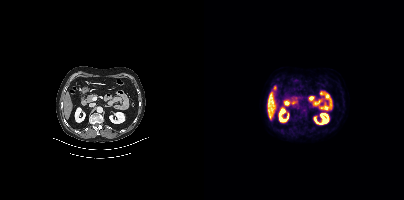
{"modality":"PSMA PET/CT","view":"axial","tracer":"[18F]PSMA-1007","image_size":[404,200],"boxes_on":"pet_panel","coord_format":"x0,y0,x1,y1","psma_avid_lesions":false}